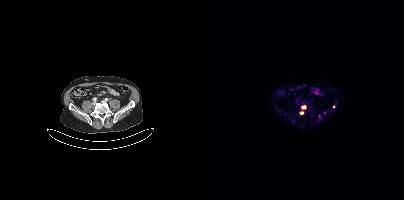
{"image_size":[404,200],"boxes_on":"pet_panel","coord_format":"x0,y0,x1,y1","partial":true,"lesion_bboxes":[[301,105,306,109],[333,103,336,107]],"small_foci_centers":[[292,120],[301,112],[296,101],[324,112],[319,118]],"modality":"PSMA PET/CT","view":"axial","tracer":"18F"}